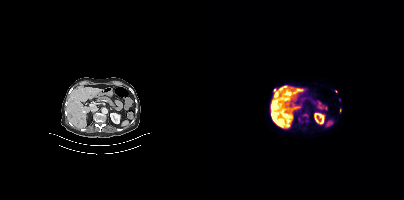
Two-panel axial: CT | PSMA PET, 18F-PSMA tracer. Slice position z = -588 mm.
Coordinates are pixels of the whole 404×200 image, on the PET (right) panel. PSMA-avid tumor lesion bounding boxes (partial; 1 more focus not listed):
| # | x0 | y0 | x1 | y1 |
|---|---|---|---|---|
| 1 | 286 | 90 | 291 | 95 |
| 2 | 274 | 89 | 279 | 95 |
| 3 | 298 | 88 | 302 | 92 |
Small PSMA-avid foci (2 to 4 PET voxels across) near (center x, center y): (273, 115); (276, 120); (335, 91).